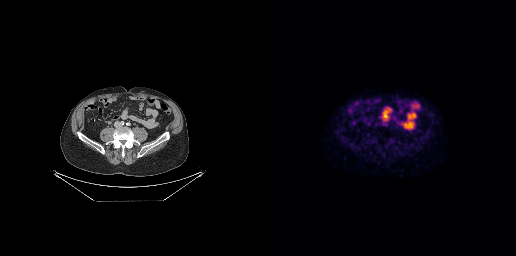
No PSMA-avid tumor lesions on this slice. Paired axial CT (left) and PSMA PET (right), 18F tracer. Slice 107 of 263.